Paired axial CT (left) and PSMA PET (right), 18F tracer. Slice 24 of 431.
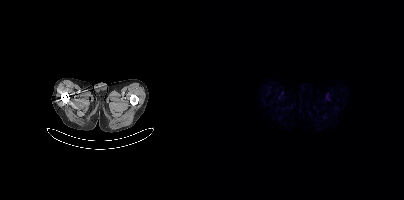
This slice has no annotated PSMA-avid lesion.